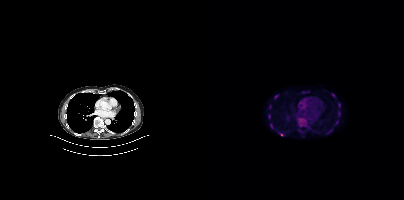
Coordinates are pixels of the whole 404×200 image, on the PET (right) panel. PSMA-avid tumor lesion bounding boxes (x1, y1, x2, y2): x1=338 y1=111 x2=340 y2=116; x1=270 y1=123 x2=273 y2=128; x1=338 y1=103 x2=340 y2=107; x1=274 y1=95 x2=278 y2=98. Small PSMA-avid foci (2 to 4 PET voxels across) near (center x, center y): (270, 106); (334, 95); (269, 116); (337, 121); (281, 134).